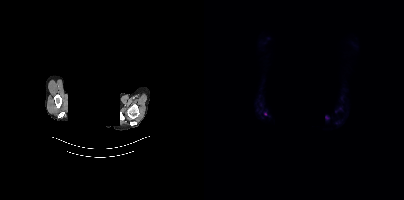
modality: PSMA PET/CT | tracer: 18F | view: axial | PET matrix: 200×200 | redaction: rectangular block over head set to black
Coordinates are pixels of the whole 404×200 image, on the PET (right) panel. Small PSMA-avid foci (2 to 4 PET voxels across) near (center x, center y): (265, 113) (326, 117).